Two-panel axial: CT | PSMA PET, 18F tracer. Acquired on Siemens Biograph 64-4R TruePoint.
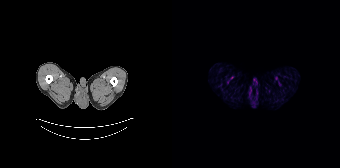
No PSMA-avid tumor lesions on this slice.